Paired axial CT (left) and PSMA PET (right), 18F tracer. Acquired on GE Discovery 690. Slice position z = -470 mm. PET matrix 256×256, 2.7 mm in-plane voxel size.
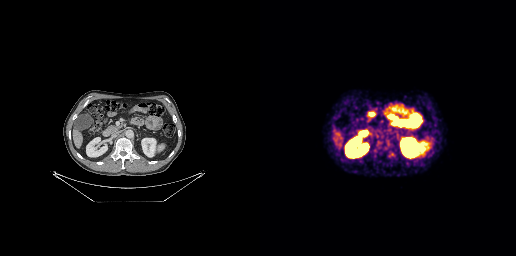
Coordinates are pixels of the whole 516×256 image, on the PET (right) panel. PSMA-avid tumor lesion bounding boxes (x1, y1, x2, y2): x1=389 y1=152 x2=394 y2=157; x1=376 y1=143 x2=380 y2=148.